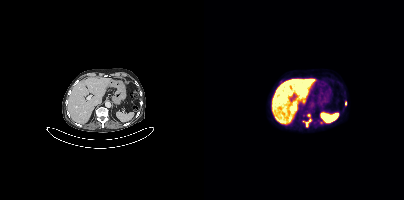
{"modality":"PSMA PET/CT","view":"axial","tracer":"18F","image_size":[404,200],"boxes_on":"pet_panel","coord_format":"x0,y0,x1,y1","partial":true,"lesion_bboxes":[],"small_foci_centers":[[321,122],[308,115],[309,119]]}